modality: PSMA PET/CT | tracer: 18F | view: axial | PET matrix: 168×168
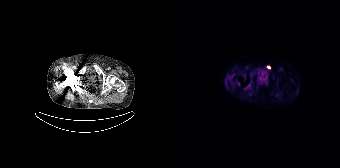
Coordinates are pixels of the whole 340×168 image, on the PET (right) panel. Small PSMA-avid focus (2 to 4 PET voxels across) near (center x, center y): (268, 66).